- Paired axial CT (left) and PSMA PET (right), [18F]PSMA-1007 tracer
- slice position z = -1380 mm
- PET matrix 200×200, 4.1 mm in-plane voxel size
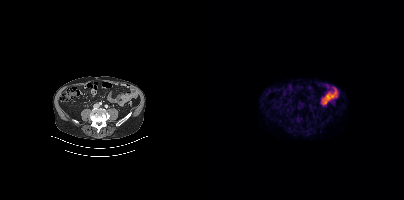
Findings: This slice has no annotated PSMA-avid lesion.